Technique: Two-panel axial: CT | PSMA PET, 18F tracer. acquired on Siemens Biograph mCT Flow 20. slice position z = -1138 mm. PET matrix 200×200, 4.1 mm in-plane voxel size.
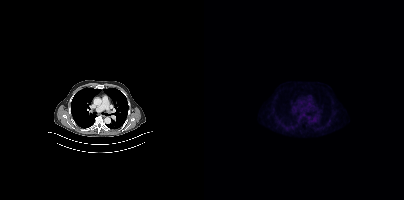
Findings: This slice has no annotated PSMA-avid lesion.